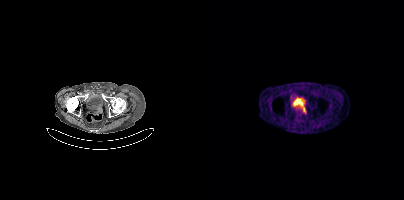
{"modality":"PSMA PET/CT","view":"axial","tracer":"68Ga","image_size":[404,200],"boxes_on":"pet_panel","coord_format":"x0,y0,x1,y1","lesion_bboxes":[[300,105,306,113]]}